modality: PSMA PET/CT | tracer: [18F]PSMA-1007 | view: axial
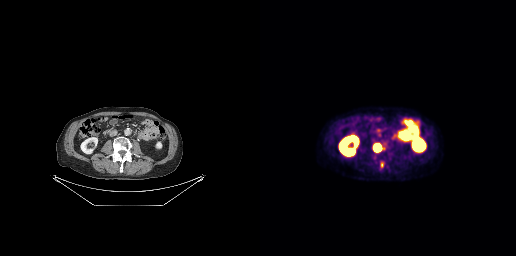
Coordinates are pixels of the whole 516×256 image, on the PET (right) panel. PSMA-avid tumor lesion bounding boxes (x1, y1, x2, y2): x1=373 y1=140 x2=388 y2=152 | x1=380 y1=161 x2=384 y2=167 | x1=377 y1=131 x2=381 y2=136 | x1=373 y1=155 x2=376 y2=159.